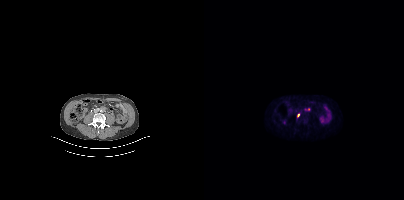
Coordinates are pixels of the whole 404×200 image, on the PET (right) panel. PSMA-avid tumor lesion bounding boxes:
| # | x0 | y0 | x1 | y1 |
|---|---|---|---|---|
| 1 | 304 | 108 | 310 | 110 |
Small PSMA-avid foci (2 to 4 PET voxels across) near (center x, center y): (298, 115); (284, 122).
Left: CT. Right: PSMA PET, same axial level, [18F]PSMA-1007 tracer. Acquired on Siemens Biograph mCT Flow 20. Slice position z = -1390 mm.